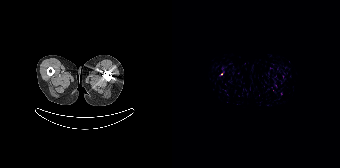
Findings: This slice has no annotated PSMA-avid lesion.
- Paired axial CT (left) and PSMA PET (right), 18F tracer
- PET matrix 168×168, 4.1 mm in-plane voxel size